- Two-panel axial: CT | PSMA PET, 18F-PSMA tracer
- acquired on Siemens Biograph mCT Flow 20
- slice 272 of 421
- PET matrix 200×200, 4.1 mm in-plane voxel size
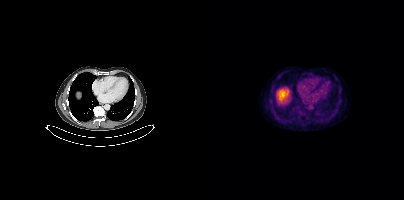
Findings: Negative for PSMA-avid disease on this slice.